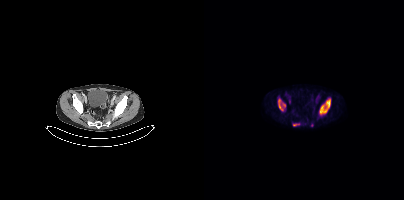
Left: CT. Right: PSMA PET, same axial level, [18F]PSMA-1007 tracer. Acquired on Siemens Biograph mCT Flow 20. Slice position z = -1440 mm. Coordinates are pixels of the whole 404×200 image, on the PET (right) panel. (showing 3 of 4 foci) PSMA-avid tumor lesion bounding boxes (x0, y0)-(x1, y1): (319, 98)-(330, 115) / (278, 98)-(285, 111) / (293, 124)-(299, 125).